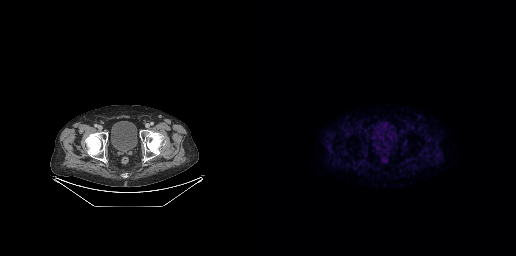
{"image_size":[516,256],"boxes_on":"pet_panel","coord_format":"x0,y0,x1,y1","psma_avid_lesions":false,"modality":"PSMA PET/CT","view":"axial","tracer":"18F-PSMA"}